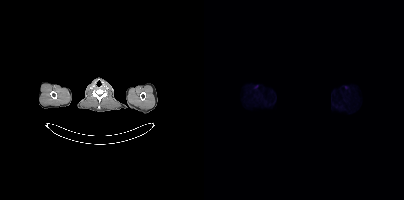
{"modality":"PSMA PET/CT","view":"axial","tracer":"18F","image_size":[404,200],"boxes_on":"pet_panel","coord_format":"x0,y0,x1,y1","psma_avid_lesions":false,"de-identification":"region blacked out before release"}